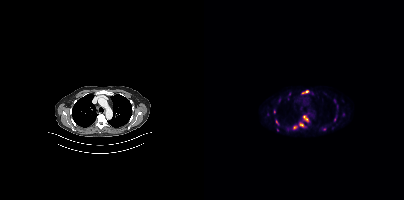
Left: CT. Right: PSMA PET, same axial level, [18F]PSMA-1007 tracer. Slice 305 of 413.
Coordinates are pixels of the whole 404×200 image, on the PET (right) panel. PSMA-avid tumor lesion bounding boxes (partial; 5 more foci not listed):
| # | x0 | y0 | x1 | y1 |
|---|---|---|---|---|
| 1 | 303 | 115 | 308 | 121 |
| 2 | 299 | 122 | 304 | 127 |
| 3 | 293 | 125 | 297 | 129 |
| 4 | 302 | 90 | 308 | 93 |
| 5 | 276 | 120 | 278 | 124 |
Small PSMA-avid foci (2 to 4 PET voxels across) near (center x, center y): (289, 93); (343, 114); (274, 111).